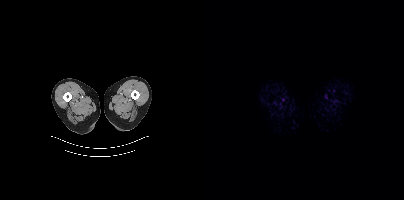
Left: CT. Right: PSMA PET, same axial level, 18F tracer. Acquired on Siemens Biograph mCT Flow 20. PET matrix 200×200, 4.1 mm in-plane voxel size. No tumor lesions annotated on this slice.